modality: PSMA PET/CT | tracer: 18F-PSMA | view: axial | PET matrix: 200×200 | de-identification: privacy mask over head
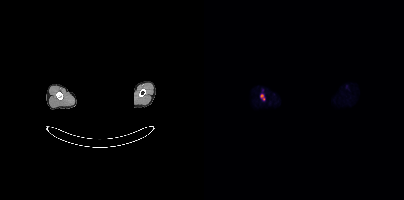
Coordinates are pixels of the whole 404×200 image, on the PET (right) panel. PSMA-avid tumor lesion bounding box (x1, y1, x2, y2): x1=260 y1=93 x2=265 y2=100.